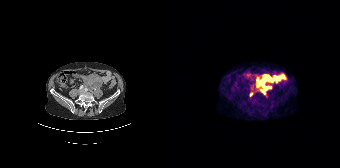
Coordinates are pixels of the whole 340×168 image, on the PET (right) panel. PSMA-avid tumor lesion bounding boxes (x0,y0,x1,y1): [257,75,272,86]; [261,87,271,93]. Small PSMA-avid focus (2 to 4 PET voxels across) near (center x, center y): (250, 94).